Paired axial CT (left) and PSMA PET (right), 18F-PSMA tracer. Acquired on Siemens Biograph mCT Flow 20. Slice position z = -588 mm.
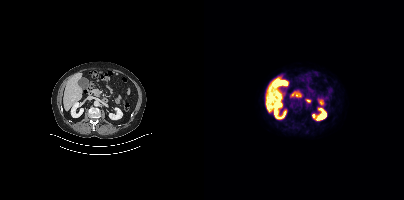
This slice has no annotated PSMA-avid lesion.